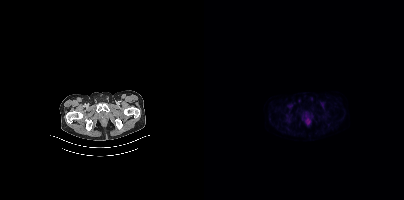
No tumor lesions annotated on this slice.